Paired axial CT (left) and PSMA PET (right), [68Ga]Ga-PSMA-11 tracer.
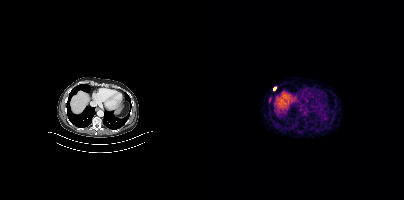
Coordinates are pixels of the whole 404×200 image, on the PET (right) panel. Small PSMA-avid foci (2 to 4 PET voxels across) near (center x, center y): (269, 100); (274, 88).